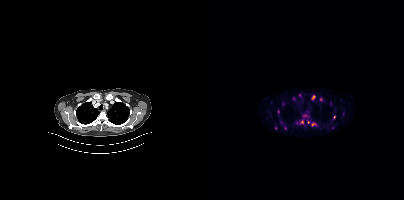
Technique: Two-panel axial: CT | PSMA PET, [18F]PSMA-1007 tracer. acquired on Siemens Biograph mCT Flow 20.
Findings: Coordinates are pixels of the whole 404×200 image, on the PET (right) panel. (showing 14 of 16 foci) Small PSMA-avid foci (2 to 4 PET voxels across) near (center x, center y): (297, 122); (334, 116); (302, 122); (313, 124); (321, 99); (285, 128); (299, 95); (313, 97); (293, 98); (282, 103); (278, 111); (308, 122); (332, 127); (275, 128).